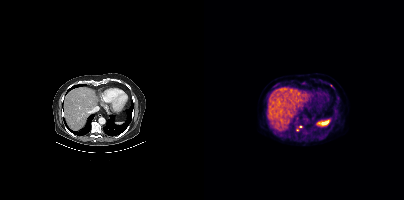
{"modality":"PSMA PET/CT","view":"axial","tracer":"18F","image_size":[404,200],"boxes_on":"pet_panel","coord_format":"x0,y0,x1,y1","lesion_bboxes":[],"small_foci_centers":[[331,85],[300,126],[297,129]]}